Technique: Left: CT. Right: PSMA PET, same axial level, [18F]PSMA-1007 tracer. slice position z = -428 mm. PET matrix 200×200, 4.1 mm in-plane voxel size.
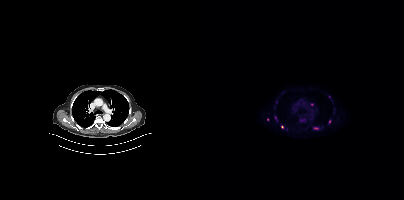
Findings: Coordinates are pixels of the whole 404×200 image, on the PET (right) panel. PSMA-avid tumor lesion bounding box (x0, y0)-(x1, y1): (314, 127)-(318, 129). Small PSMA-avid foci (2 to 4 PET voxels across) near (center x, center y): (267, 119) | (311, 104) | (329, 121) | (282, 126).